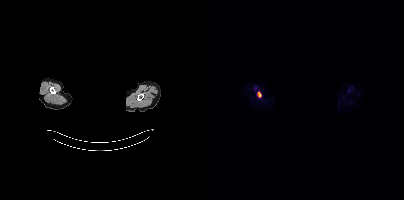
Coordinates are pixels of the whole 404×200 image, on the PET (right) panel. PSMA-avid tumor lesion bounding boxes:
| # | x0 | y0 | x1 | y1 |
|---|---|---|---|---|
| 1 | 257 | 91 | 261 | 97 |
Head region blanked for anonymization (face removed). Left: CT. Right: PSMA PET, same axial level, 18F tracer. Slice 357 of 389. PET matrix 200×200, 4.1 mm in-plane voxel size.